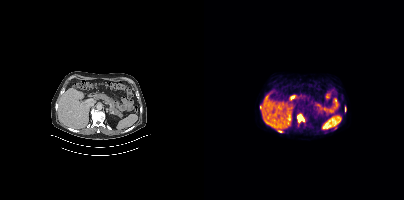
{"modality":"PSMA PET/CT","view":"axial","tracer":"18F-PSMA","image_size":[404,200],"boxes_on":"pet_panel","coord_format":"x0,y0,x1,y1","lesion_bboxes":[[298,115,304,122]]}